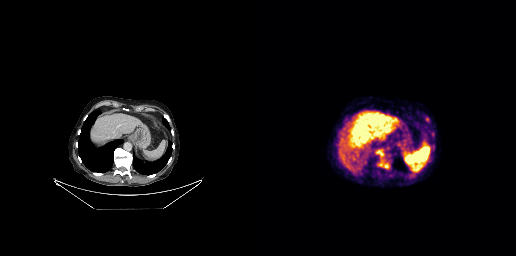
Findings: Coordinates are pixels of the whole 516×256 image, on the PET (right) panel. PSMA-avid tumor lesion bounding boxes (x0,y0,x1,y1): [425,117,429,122]; [384,164,388,168]; [431,132,434,136]. Small PSMA-avid foci (2 to 4 PET voxels across) near (center x, center y): (380, 164); (382, 155).
Technique: Two-panel axial: CT | PSMA PET, 18F tracer. acquired on GE Discovery 690. slice position z = -411 mm. PET matrix 256×256, 2.7 mm in-plane voxel size.